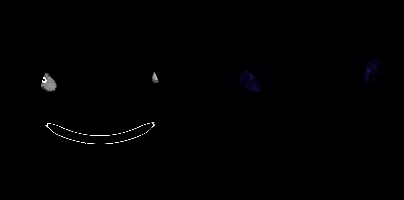
A rectangular block over the head has been blanked out for de-identification.
No tumor lesions annotated on this slice.